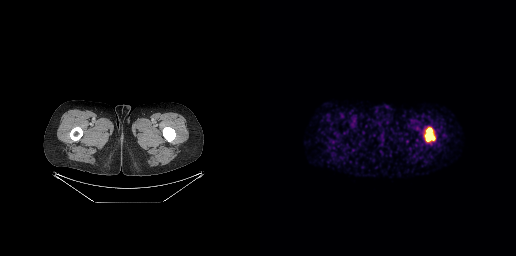
Left: CT. Right: PSMA PET, same axial level, [68Ga]Ga-PSMA-11 tracer.
Coordinates are pixels of the whole 516×256 image, on the PET (right) panel. PSMA-avid tumor lesion bounding boxes:
| # | x0 | y0 | x1 | y1 |
|---|---|---|---|---|
| 1 | 425 | 127 | 435 | 141 |